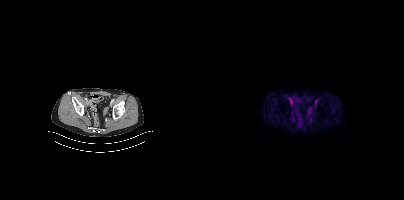
Two-panel axial: CT | PSMA PET, 18F-PSMA tracer. PET matrix 200×200, 4.1 mm in-plane voxel size. No PSMA-avid tumor lesions on this slice.